- Paired axial CT (left) and PSMA PET (right), 18F-PSMA tracer
- slice 194 of 381
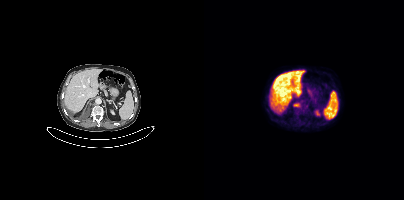
Findings: Coordinates are pixels of the whole 404×200 image, on the PET (right) panel. PSMA-avid tumor lesion bounding box (x1, y1, x2, y2): x1=294 y1=103 x2=299 y2=106.